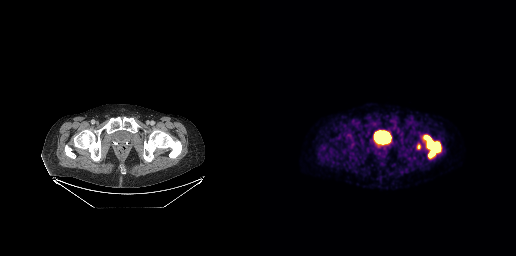
{"modality":"PSMA PET/CT","view":"axial","tracer":"[18F]PSMA-1007","image_size":[516,256],"boxes_on":"pet_panel","coord_format":"x0,y0,x1,y1","lesion_bboxes":[[423,135,441,158]],"small_foci_centers":[[418,146]]}